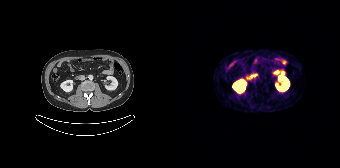
Findings: Negative for PSMA-avid disease on this slice.
Technique: Two-panel axial: CT | PSMA PET, [68Ga]Ga-PSMA-11 tracer. acquired on Siemens Biograph 64-4R TruePoint.